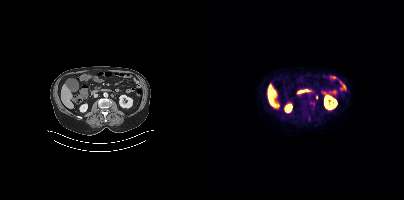
Only PSMA-avid lesion pieces thinner than 2 PET voxels on this slice (not listed). Two-panel axial: CT | PSMA PET, 18F-PSMA tracer. Slice position z = -1250 mm.